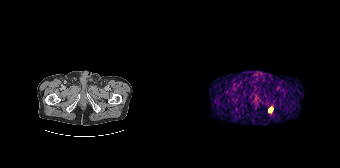
Findings: Coordinates are pixels of the whole 340×168 image, on the PET (right) panel. PSMA-avid tumor lesion bounding box (x1, y1, x2, y2): x1=268 y1=107 x2=272 y2=112.
- Paired axial CT (left) and PSMA PET (right), [68Ga]Ga-PSMA-11 tracer
- slice 27 of 195
- PET matrix 168×168, 4.1 mm in-plane voxel size